- Two-panel axial: CT | PSMA PET, 18F-PSMA tracer
- acquired on Siemens Biograph 64-4R TruePoint
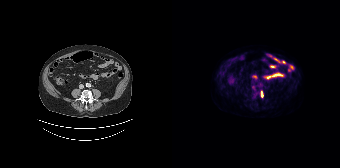
Findings: Coordinates are pixels of the whole 340×168 image, on the PET (right) panel. PSMA-avid tumor lesion bounding box (x1, y1, x2, y2): x1=261 y1=91 x2=263 y2=97.